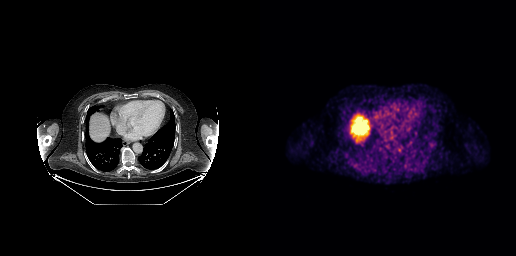
Findings: Negative for PSMA-avid disease on this slice.
- Two-panel axial: CT | PSMA PET, 18F-PSMA tracer
- acquired on GE Discovery 690
- PET matrix 256×256, 2.7 mm in-plane voxel size